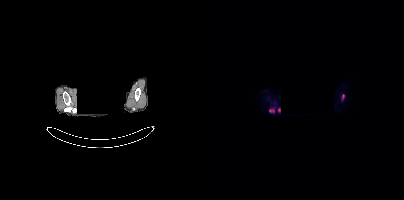
{"modality":"PSMA PET/CT","view":"axial","tracer":"18F","image_size":[404,200],"boxes_on":"pet_panel","coord_format":"x0,y0,x1,y1","lesion_bboxes":[[269,109,274,112],[342,94,344,99]],"small_foci_centers":[[279,109]],"deidentification":"facial region redacted"}